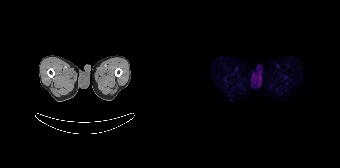
{"modality":"PSMA PET/CT","view":"axial","tracer":"68Ga","image_size":[340,168],"boxes_on":"pet_panel","coord_format":"x0,y0,x1,y1","psma_avid_lesions":false}